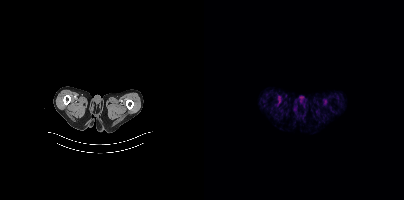
Left: CT. Right: PSMA PET, same axial level, 18F-PSMA tracer. Slice 30 of 427. This slice has no annotated PSMA-avid lesion.